- de-identified by setting a box covering the face to black before release
- Two-panel axial: CT | PSMA PET, [18F]PSMA-1007 tracer
- acquired on Siemens Biograph mCT Flow 20
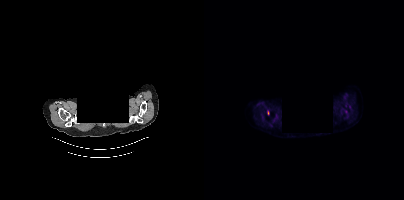
Findings: Coordinates are pixels of the whole 404×200 image, on the PET (right) panel. Small PSMA-avid focus (2 to 4 PET voxels across) near (center x, center y): (268, 112).